Technique: Left: CT. Right: PSMA PET, same axial level, 18F-PSMA tracer. acquired on Siemens Biograph mCT Flow 20.
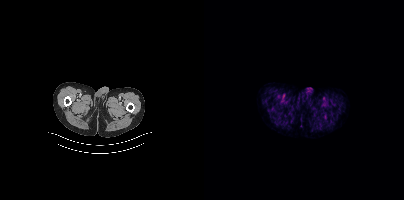
Findings: Negative for PSMA-avid disease on this slice.